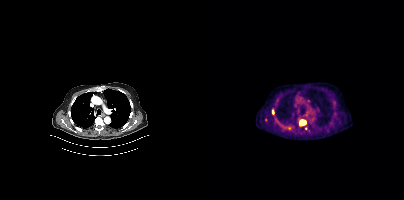
Coordinates are pixels of the whole 404×200 image, on the PET (right) panel. (showing 2 of 4 foci) PSMA-avid tumor lesion bounding box (x0,y0,x1,y1): [299,119,306,126]. Small PSMA-avid focus (2 to 4 PET voxels across) near (center x, center y): (272, 112). Left: CT. Right: PSMA PET, same axial level, [18F]PSMA-1007 tracer. PET matrix 200×200, 4.1 mm in-plane voxel size.